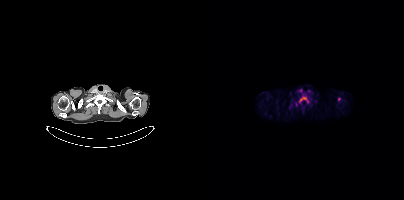
Technique: Two-panel axial: CT | PSMA PET, [18F]PSMA-1007 tracer. acquired on Siemens Biograph mCT Flow 20. slice position z = -938 mm.
Findings: Coordinates are pixels of the whole 404×200 image, on the PET (right) panel. (showing 2 of 4 foci) PSMA-avid tumor lesion bounding box (x0, y0)-(x1, y1): (299, 95)-(309, 103). Small PSMA-avid focus (2 to 4 PET voxels across) near (center x, center y): (338, 99).